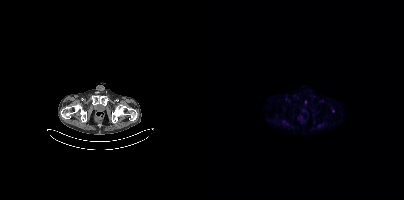
Only PSMA-avid lesion pieces thinner than 2 PET voxels on this slice (not listed).